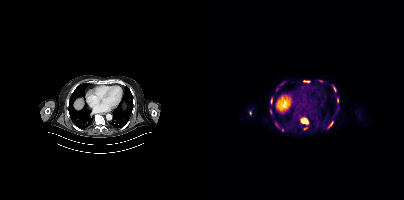
Coordinates are pixels of the whole 404×200 image, on the PET (right) panel. PSMA-avid tumor lesion bounding boxes (x0, y0)-(x1, y1): (301, 118)-(308, 124) | (303, 80)-(309, 82) | (271, 98)-(272, 103) | (334, 87)-(336, 91) | (329, 122)-(332, 126). Small PSMA-avid foci (2 to 4 PET voxels across) near (center x, center y): (320, 81) | (305, 128) | (250, 112) | (337, 100) | (270, 111) | (282, 83) | (282, 129).
modality: PSMA PET/CT | tracer: 18F-PSMA | view: axial